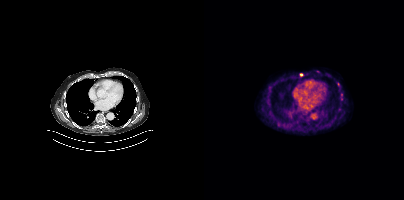
- Left: CT. Right: PSMA PET, same axial level, [18F]PSMA-1007 tracer
- acquired on Siemens Biograph mCT Flow 20
- slice 277 of 429
- PET matrix 200×200, 4.1 mm in-plane voxel size
Findings: Coordinates are pixels of the whole 404×200 image, on the PET (right) panel. (showing 2 of 3 foci) Small PSMA-avid foci (2 to 4 PET voxels across) near (center x, center y): (301, 74) / (338, 84).